Technique: Paired axial CT (left) and PSMA PET (right), 18F tracer. PET matrix 200×200, 4.1 mm in-plane voxel size.
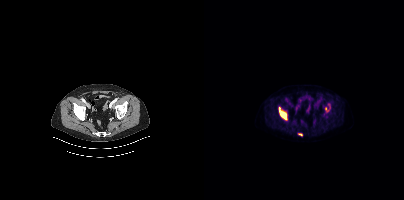
Findings: Coordinates are pixels of the whole 404×200 image, on the PET (right) panel. PSMA-avid tumor lesion bounding boxes (x0, y0)-(x1, y1): (279, 107)-(287, 119) / (298, 133)-(302, 135) / (325, 107)-(328, 111).